An anonymization step blacked out a rectangle over the head in this scan. Two-panel axial: CT | PSMA PET, 18F tracer. Acquired on Siemens Biograph mCT Flow 20. Slice 394 of 409.
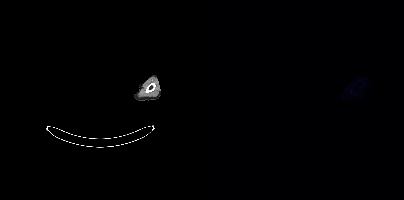
No tumor lesions annotated on this slice.